Two-panel axial: CT | PSMA PET, 68Ga tracer. Acquired on Siemens Biograph mCT Flow 20. Slice 26 of 433.
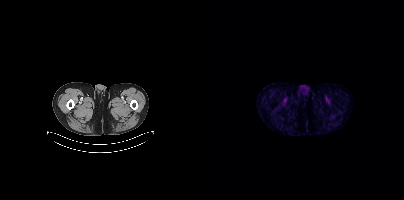
No tumor lesions annotated on this slice.